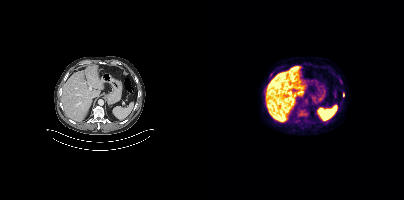
- Two-panel axial: CT | PSMA PET, 18F-PSMA tracer
- acquired on Siemens Biograph mCT Flow 20
Findings: Coordinates are pixels of the whole 404×200 image, on the PET (right) panel. Small PSMA-avid focus (2 to 4 PET voxels across) near (center x, center y): (343, 94).